modality: PSMA PET/CT | tracer: [18F]PSMA-1007 | view: axial
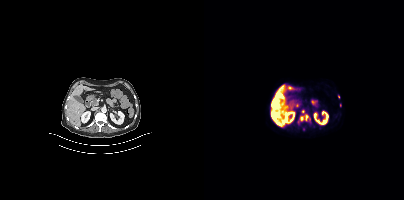
Coordinates are pixels of the whole 404×200 image, on the PET (right) panel. (showing 5 of 6 foci) PSMA-avid tumor lesion bounding boxes (x0,y0,x1,y1): [272,99,277,106]; [280,94,283,98]. Small PSMA-avid foci (2 to 4 PET voxels across) near (center x, center y): (288, 87); (276, 93); (338, 96).